- Left: CT. Right: PSMA PET, same axial level, 18F tracer
- PET matrix 200×200, 4.1 mm in-plane voxel size
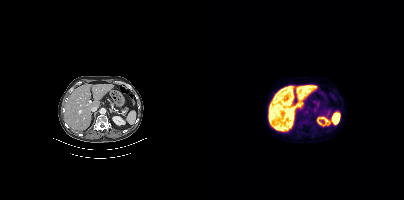
Findings: No PSMA-avid tumor lesions on this slice.